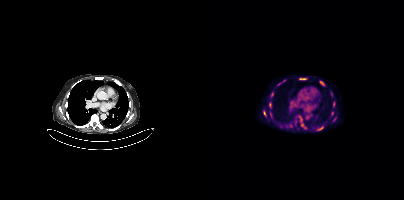
Technique: Two-panel axial: CT | PSMA PET, 18F tracer. acquired on Siemens Biograph mCT Flow 20. slice 243 of 373. PET matrix 200×200, 4.1 mm in-plane voxel size.
Findings: Coordinates are pixels of the whole 404×200 image, on the PET (right) panel. (showing 9 of 11 foci) PSMA-avid tumor lesion bounding boxes (x0, y0)-(x1, y1): (319, 81)-(324, 85) | (317, 126)-(323, 130) | (299, 78)-(306, 79) | (269, 102)-(271, 107) | (271, 92)-(273, 96) | (263, 111)-(265, 115). Small PSMA-avid foci (2 to 4 PET voxels across) near (center x, center y): (284, 80) | (332, 113) | (302, 124).